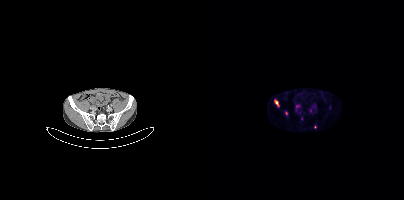
Findings: Coordinates are pixels of the whole 404×200 image, on the PET (right) panel. (showing 4 of 6 foci) PSMA-avid tumor lesion bounding boxes (x0,y0,x1,y1): [296,104,300,109] [274,99,278,106]. Small PSMA-avid foci (2 to 4 PET voxels across) near (center x, center y): (286, 113) (301, 118).
Technique: Left: CT. Right: PSMA PET, same axial level, 68Ga tracer. PET matrix 200×200, 4.1 mm in-plane voxel size.